- Left: CT. Right: PSMA PET, same axial level, [18F]PSMA-1007 tracer
- slice 93 of 263
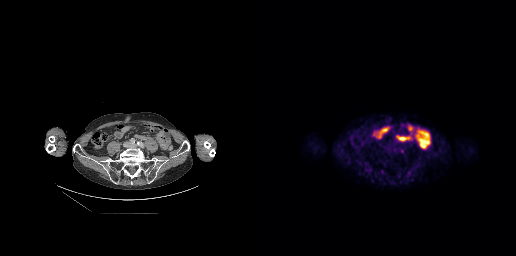
Findings: Coordinates are pixels of the whole 516×256 image, on the PET (right) panel. Small PSMA-avid focus (2 to 4 PET voxels across) near (center x, center y): (401, 150).